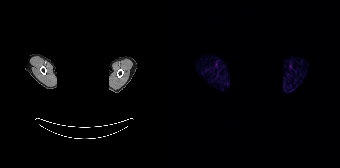
An anonymization step blacked out a rectangle over the head in this scan.
This slice has no annotated PSMA-avid lesion.